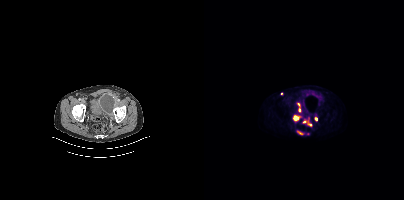
{"image_size":[404,200],"boxes_on":"pet_panel","coord_format":"x0,y0,x1,y1","partial":true,"lesion_bboxes":[[293,115,299,120]],"small_foci_centers":[[299,109],[298,104],[316,119],[309,124],[304,121]],"modality":"PSMA PET/CT","view":"axial","tracer":"18F-PSMA"}